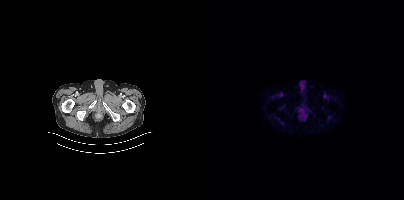
No PSMA-avid tumor lesions on this slice.